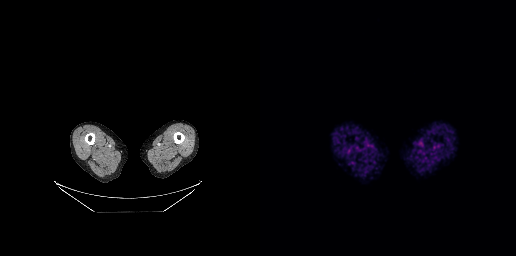
- Paired axial CT (left) and PSMA PET (right), [68Ga]Ga-PSMA-11 tracer
- slice 13 of 263
- PET matrix 256×256, 2.7 mm in-plane voxel size
Findings: Negative for PSMA-avid disease on this slice.